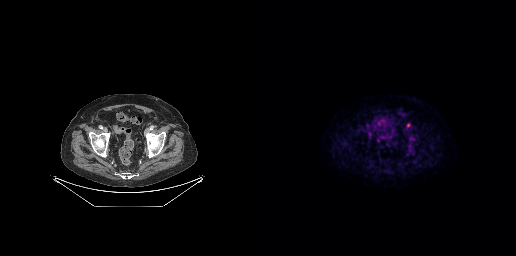
Coordinates are pixels of the whole 516×256 image, on the PET (right) panel. PSMA-avid tumor lesion bounding boxes:
| # | x0 | y0 | x1 | y1 |
|---|---|---|---|---|
| 1 | 407 | 123 | 410 | 127 |
Paired axial CT (left) and PSMA PET (right), [18F]PSMA-1007 tracer. Acquired on GE Discovery 690.